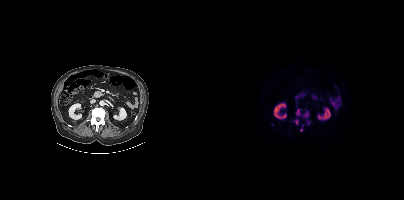
Paired axial CT (left) and PSMA PET (right), 18F-PSMA tracer. PET matrix 200×200, 4.1 mm in-plane voxel size.
Coordinates are pixels of the whole 404×200 image, on the PET (right) panel. PSMA-avid tumor lesion bounding boxes:
| # | x0 | y0 | x1 | y1 |
|---|---|---|---|---|
| 1 | 296 | 109 | 309 | 117 |
| 2 | 294 | 119 | 298 | 124 |
| 3 | 300 | 125 | 303 | 131 |
| 4 | 307 | 120 | 309 | 124 |